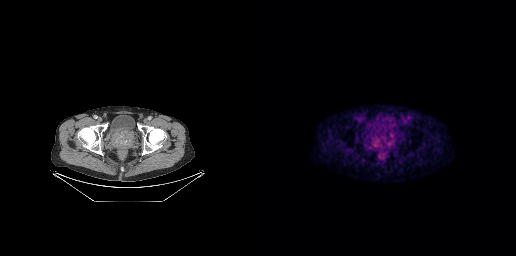
Findings: Coordinates are pixels of the whole 516×256 image, on the PET (right) panel. PSMA-avid tumor lesion bounding box (x0, y0)-(x1, y1): (390, 133)-(394, 137). Small PSMA-avid focus (2 to 4 PET voxels across) near (center x, center y): (388, 141).
Technique: Paired axial CT (left) and PSMA PET (right), 18F-PSMA tracer. slice position z = -665 mm. PET matrix 256×256, 2.7 mm in-plane voxel size.